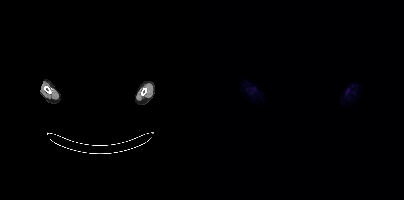
- Two-panel axial: CT | PSMA PET, [18F]PSMA-1007 tracer
- PET matrix 200×200, 4.1 mm in-plane voxel size
- head region blanked for anonymization (face removed)
Findings: No tumor lesions annotated on this slice.